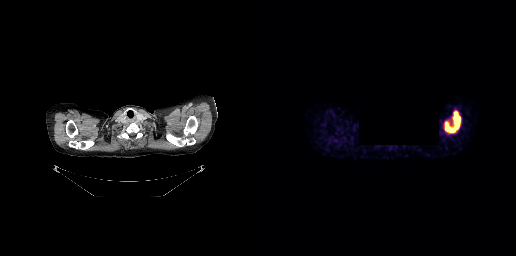
{"image_size":[516,256],"boxes_on":"pet_panel","coord_format":"x0,y0,x1,y1","lesion_bboxes":[[444,111,460,133]],"deidentification":"region blacked out before release","modality":"PSMA PET/CT","view":"axial","tracer":"68Ga"}